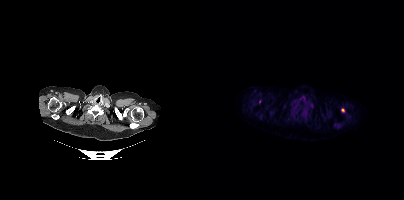
Findings: Coordinates are pixels of the whole 404×200 image, on the PET (right) panel. Small PSMA-avid foci (2 to 4 PET voxels across) near (center x, center y): (342, 110) | (259, 101).
- Left: CT. Right: PSMA PET, same axial level, 18F tracer
- slice 399 of 462
- PET matrix 200×200, 4.1 mm in-plane voxel size